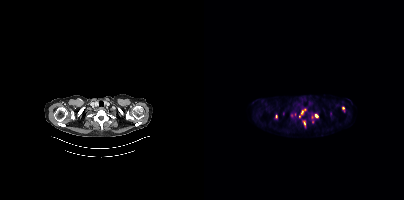
Two-panel axial: CT | PSMA PET, 18F tracer. Slice position z = -372 mm.
Coordinates are pixels of the whole 404×200 image, on the PET (right) panel. PSMA-avid tumor lesion bounding boxes (partial; 1 more focus not listed):
| # | x0 | y0 | x1 | y1 |
|---|---|---|---|---|
| 1 | 303 | 121 | 305 | 126 |
Small PSMA-avid foci (2 to 4 PET voxels across) near (center x, center y): (302, 110); (316, 115); (343, 108); (276, 116).